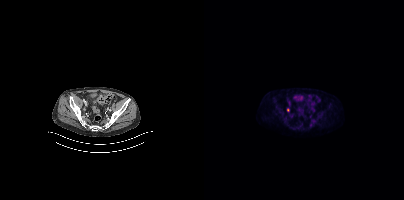
Two-panel axial: CT | PSMA PET, [18F]PSMA-1007 tracer. Acquired on Siemens Biograph mCT Flow 20. PET matrix 200×200, 4.1 mm in-plane voxel size. This slice has no annotated PSMA-avid lesion.